Two-panel axial: CT | PSMA PET, [18F]PSMA-1007 tracer.
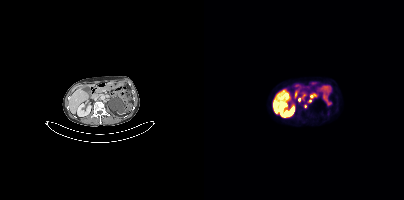
Coordinates are pixels of the whole 404×200 image, on the PET (right) panel. (showing 3 of 4 foci) Small PSMA-avid foci (2 to 4 PET voxels across) near (center x, center y): (299, 99) / (311, 96) / (305, 106).